Paired axial CT (left) and PSMA PET (right), 68Ga tracer. Acquired on Siemens Biograph 64-4R TruePoint.
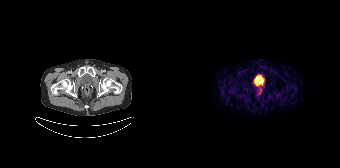
This slice has no annotated PSMA-avid lesion.